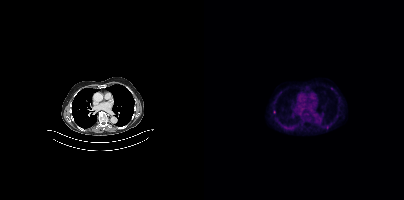
Coordinates are pixels of the whole 404×200 image, on the PET (right) panel. (showing 2 of 3 foci) Small PSMA-avid foci (2 to 4 PET voxels across) near (center x, center y): (327, 127); (331, 88).
modality: PSMA PET/CT | tracer: 18F | view: axial